De-identified by setting a box covering the face to black before release.
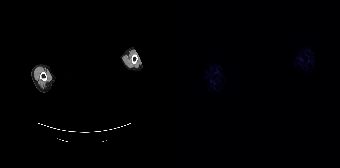
No tumor lesions annotated on this slice.